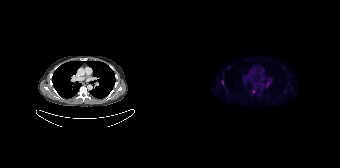
Findings: Coordinates are pixels of the whole 340×168 image, on the PET (right) panel. PSMA-avid tumor lesion bounding box (x0, y0)-(x1, y1): (252, 88)-(255, 95). Small PSMA-avid focus (2 to 4 PET voxels across) near (center x, center y): (222, 81).
Technique: Left: CT. Right: PSMA PET, same axial level, 18F tracer. acquired on Siemens Biograph 64-4R TruePoint.